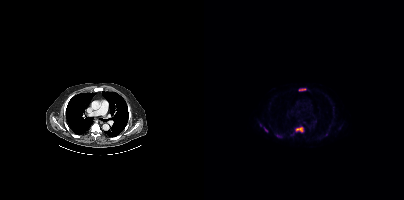
Paired axial CT (left) and PSMA PET (right), [18F]PSMA-1007 tracer. Slice 386 of 508. PET matrix 200×200, 4.1 mm in-plane voxel size.
Coordinates are pixels of the whole 404×200 image, on the PET (right) panel. PSMA-avid tumor lesion bounding boxes:
| # | x0 | y0 | x1 | y1 |
|---|---|---|---|---|
| 1 | 296 | 127 | 303 | 132 |
| 2 | 299 | 88 | 305 | 90 |
| 3 | 264 | 127 | 267 | 132 |
Small PSMA-avid focus (2 to 4 PET voxels across) near (center x, center y): (277, 135).